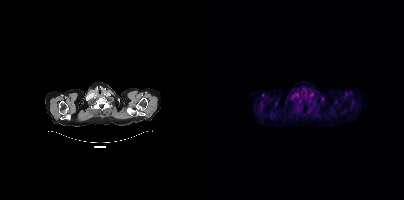
This slice has no annotated PSMA-avid lesion.